- Left: CT. Right: PSMA PET, same axial level, 18F tracer
- PET matrix 200×200, 4.1 mm in-plane voxel size
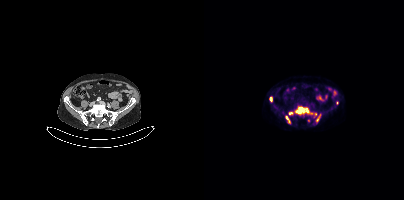
Findings: Coordinates are pixels of the whole 404×200 image, on the PET (right) panel. (showing 7 of 8 foci) PSMA-avid tumor lesion bounding boxes (x1, y1, x2, y2): x1=295 y1=106 x2=312 y2=114 | x1=285 y1=116 x2=290 y2=123 | x1=316 y1=114 x2=320 y2=121 | x1=269 y1=97 x2=272 y2=101 | x1=289 y1=112 x2=293 y2=114. Small PSMA-avid foci (2 to 4 PET voxels across) near (center x, center y): (337, 102) | (315, 114).